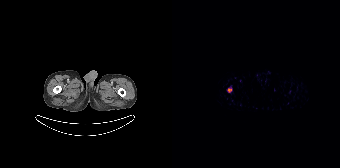
modality: PSMA PET/CT | tracer: [18F]PSMA-1007 | view: axial
Coordinates are pixels of the whole 340×168 image, on the PET (right) panel. PSMA-avid tumor lesion bounding box (x0,y0,x1,y1): [227,87,232,92].